Two-panel axial: CT | PSMA PET, [68Ga]Ga-PSMA-11 tracer. PET matrix 168×168, 4.1 mm in-plane voxel size.
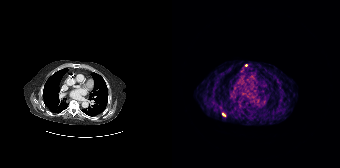
Only PSMA-avid lesion pieces thinner than 2 PET voxels on this slice (not listed).